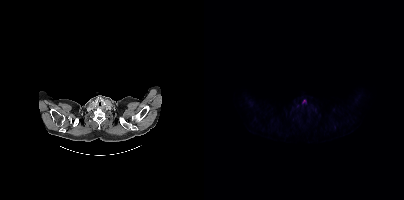
No PSMA-avid tumor lesions on this slice.